A rectangle over the head was blacked out to remove identifiable facial features.
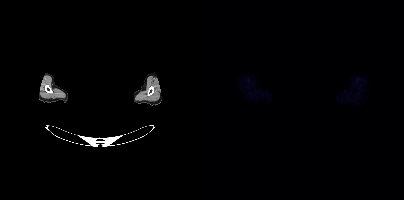
No PSMA-avid tumor lesions on this slice.